Left: CT. Right: PSMA PET, same axial level, [18F]PSMA-1007 tracer. Acquired on Siemens Biograph mCT Flow 20. PET matrix 200×200, 4.1 mm in-plane voxel size.
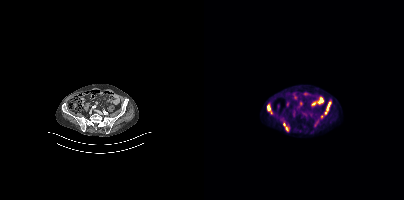
Coordinates are pixels of the whole 404×200 image, on the PET (right) panel. PSMA-avid tumor lesion bounding boxes:
| # | x0 | y0 | x1 | y1 |
|---|---|---|---|---|
| 1 | 283 | 123 | 289 | 131 |
| 2 | 325 | 102 | 331 | 112 |
| 3 | 267 | 105 | 272 | 113 |
Small PSMA-avid focus (2 to 4 PET voxels across) near (center x, center y): (321, 116).